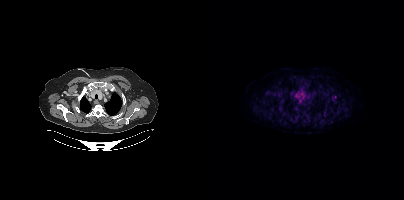
{"modality":"PSMA PET/CT","view":"axial","tracer":"18F","image_size":[404,200],"boxes_on":"pet_panel","coord_format":"x0,y0,x1,y1","lesion_bboxes":[],"small_foci_centers":[[334,96]]}